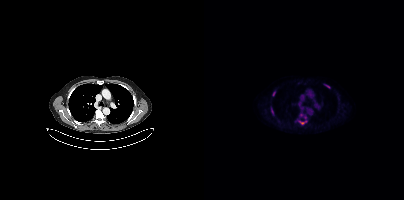
Paired axial CT (left) and PSMA PET (right), 18F tracer. Coordinates are pixels of the whole 404×200 image, on the PET (right) panel. (showing 4 of 5 foci) PSMA-avid tumor lesion bounding boxes (x0,y0,x1,y1): [324,84,330,88] [272,91,275,95] [271,108,273,114] [299,121,304,124].